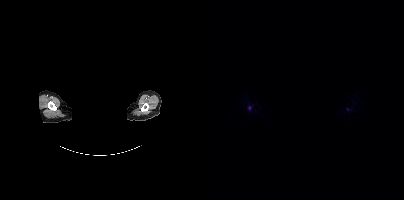
An anonymization step blacked out a rectangle over the head in this scan. Two-panel axial: CT | PSMA PET, [18F]PSMA-1007 tracer. Slice position z = -308 mm. PET matrix 200×200, 4.1 mm in-plane voxel size. Only PSMA-avid lesion pieces thinner than 2 PET voxels on this slice (not listed).